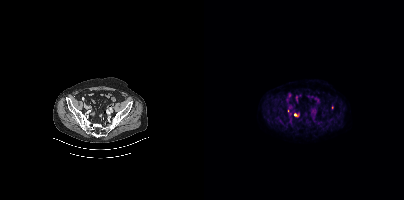
Two-panel axial: CT | PSMA PET, 18F-PSMA tracer. Slice 103 of 452. Only PSMA-avid lesion pieces thinner than 2 PET voxels on this slice (not listed).